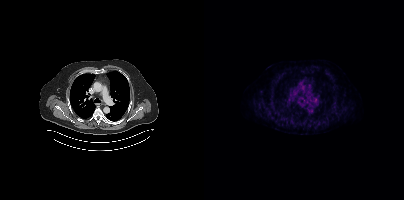
Only PSMA-avid lesion pieces thinner than 2 PET voxels on this slice (not listed). Paired axial CT (left) and PSMA PET (right), [18F]PSMA-1007 tracer. Acquired on Siemens Biograph mCT Flow 20. Slice position z = -247 mm.